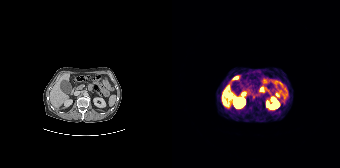
Technique: Left: CT. Right: PSMA PET, same axial level, [68Ga]Ga-PSMA-11 tracer. slice 95 of 195.
Findings: Coordinates are pixels of the whole 340×168 image, on the PET (right) panel. Small PSMA-avid focus (2 to 4 PET voxels across) near (center x, center y): (253, 96).